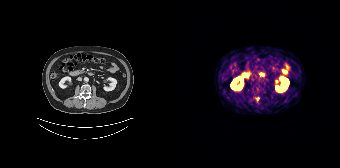
Coordinates are pixels of the whole 340×168 image, on the PET (right) panel. Small PSMA-avid focus (2 to 4 PET voxels across) near (center x, center y): (257, 98). Left: CT. Right: PSMA PET, same axial level, 68Ga-PSMA tracer. Acquired on Siemens Biograph 64-4R TruePoint.